Paired axial CT (left) and PSMA PET (right), 18F tracer. Acquired on Siemens Biograph mCT Flow 20.
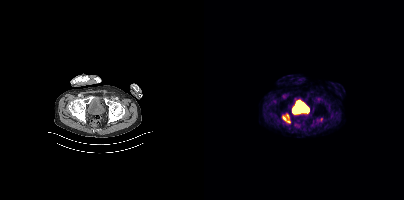
Coordinates are pixels of the whole 404×200 image, on the PET (right) panel. PSMA-avid tumor lesion bounding box (x0, y0)-(x1, y1): (282, 114)-(290, 122). Small PSMA-avid focus (2 to 4 PET voxels across) near (center x, center y): (320, 119).